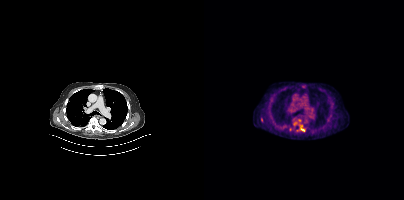
{"image_size":[404,200],"boxes_on":"pet_panel","coord_format":"x0,y0,x1,y1","lesion_bboxes":[],"small_foci_centers":[[302,129]],"modality":"PSMA PET/CT","view":"axial","tracer":"[18F]PSMA-1007"}